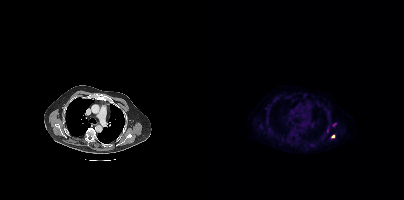
Coordinates are pixels of the whole 404×200 image, on the PET (right) panel. Small PSMA-avid foci (2 to 4 PET voxels across) near (center x, center y): (333, 136); (327, 130). Paired axial CT (left) and PSMA PET (right), [18F]PSMA-1007 tracer. Acquired on Siemens Biograph mCT Flow 20. Slice position z = -470 mm.